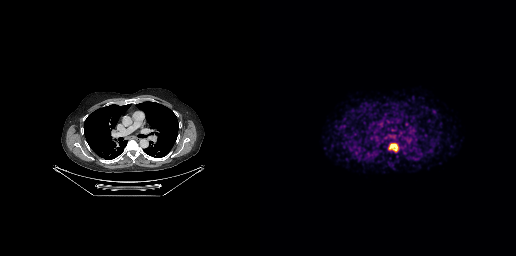
Coordinates are pixels of the whole 516×256 image, on the PET (right) panel. PSMA-avid tumor lesion bounding box (x0, y0)-(x1, y1): (389, 143)-(397, 151).